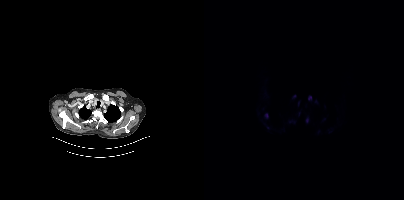
{"modality":"PSMA PET/CT","view":"axial","tracer":"18F","image_size":[404,200],"boxes_on":"pet_panel","coord_format":"x0,y0,x1,y1","partial":true,"lesion_bboxes":[[306,117,308,122],[308,96,311,100],[298,101,299,105]],"small_foci_centers":[[266,115]]}